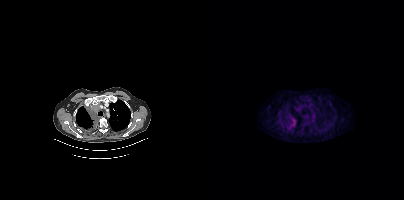
Technique: Two-panel axial: CT | PSMA PET, 18F-PSMA tracer. acquired on Siemens Biograph mCT Flow 20. slice position z = -964 mm. PET matrix 200×200, 4.1 mm in-plane voxel size.
Findings: Coordinates are pixels of the whole 404×200 image, on the PET (right) panel. PSMA-avid tumor lesion bounding box (x1, y1, x2, y2): x1=288 y1=118 x2=296 y2=129. Small PSMA-avid focus (2 to 4 PET voxels across) near (center x, center y): (299, 110).